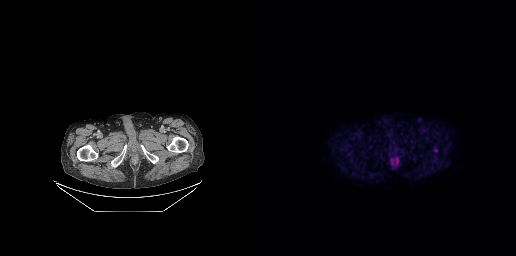
No tumor lesions annotated on this slice.
modality: PSMA PET/CT | tracer: [18F]PSMA-1007 | view: axial | PET matrix: 256×256